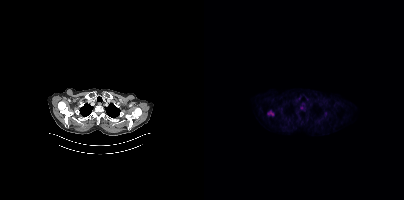
{"image_size":[404,200],"boxes_on":"pet_panel","coord_format":"x0,y0,x1,y1","lesion_bboxes":[[268,111,273,115]],"modality":"PSMA PET/CT","view":"axial","tracer":"18F-PSMA"}